Left: CT. Right: PSMA PET, same axial level, 18F-PSMA tracer. Acquired on Siemens Biograph mCT Flow 20. Slice position z = -801 mm. PET matrix 200×200, 4.1 mm in-plane voxel size.
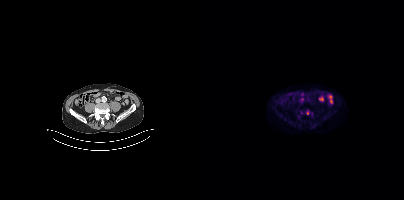
Coordinates are pixels of the whole 404×200 image, on the PET (right) panel. Small PSMA-avid foci (2 to 4 PET voxels across) near (center x, center y): (301, 112) (307, 112) (298, 116).